Technique: Paired axial CT (left) and PSMA PET (right), 18F-PSMA tracer. acquired on Siemens Biograph mCT Flow 20. PET matrix 200×200, 4.1 mm in-plane voxel size.
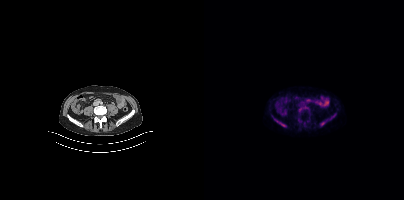
Findings: Coordinates are pixels of the whole 404×200 image, on the PET (right) panel. (showing 2 of 3 foci) PSMA-avid tumor lesion bounding boxes (x0, y0)-(x1, y1): (320, 121)-(325, 126); (277, 121)-(285, 126).